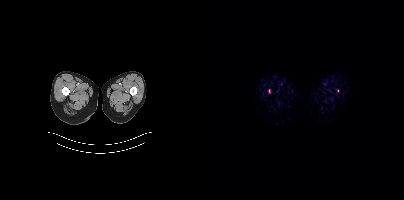
Technique: Two-panel axial: CT | PSMA PET, 18F-PSMA tracer. slice 7 of 429. PET matrix 200×200, 4.1 mm in-plane voxel size.
Findings: Coordinates are pixels of the whole 404×200 image, on the PET (right) panel. PSMA-avid tumor lesion bounding box (x0, y0)-(x1, y1): (268, 89)-(270, 93). Small PSMA-avid focus (2 to 4 PET voxels across) near (center x, center y): (337, 90).